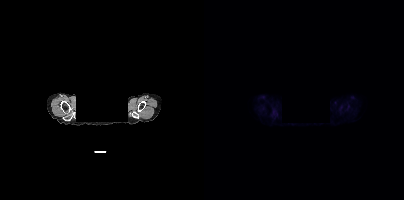
{"modality":"PSMA PET/CT","view":"axial","tracer":"[18F]PSMA-1007","image_size":[404,200],"boxes_on":"pet_panel","coord_format":"x0,y0,x1,y1","psma_avid_lesions":false,"deidentification":"rectangular block over head set to black"}